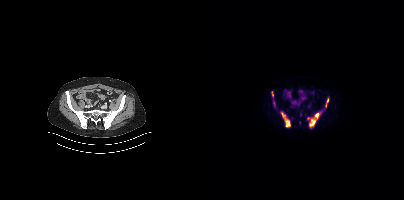
Two-panel axial: CT | PSMA PET, 18F tracer. Acquired on Siemens Biograph mCT Flow 20.
Coordinates are pixels of the whole 404×200 image, on the PET (right) panel. PSMA-avid tumor lesion bounding boxes (partial; 3 more foci not listed):
| # | x0 | y0 | x1 | y1 |
|---|---|---|---|---|
| 1 | 281 | 112 | 290 | 127 |
| 2 | 309 | 119 | 315 | 126 |
| 3 | 315 | 113 | 318 | 118 |
| 4 | 272 | 92 | 273 | 96 |
| 5 | 327 | 98 | 328 | 102 |